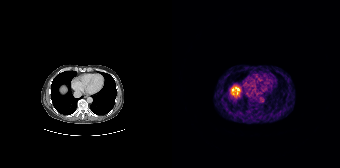
No PSMA-avid tumor lesions on this slice.